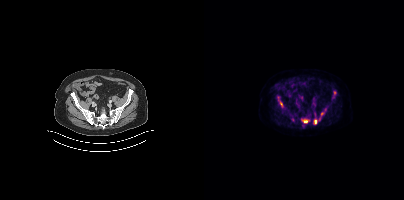
{"image_size":[404,200],"boxes_on":"pet_panel","coord_format":"x0,y0,x1,y1","partial":true,"lesion_bboxes":[[302,119,308,123],[333,91,336,97],[314,119,317,124],[280,101,282,107],[321,112,323,116]],"small_foci_centers":[[314,114],[319,119]],"modality":"PSMA PET/CT","view":"axial","tracer":"18F-PSMA"}